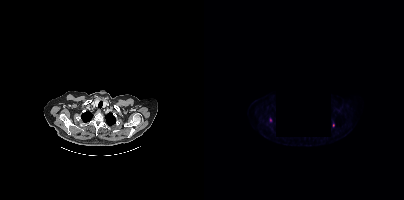
Any black rectangle here is a de-identification mask. Left: CT. Right: PSMA PET, same axial level, 18F tracer. Acquired on Siemens Biograph mCT Flow 20. Slice 371 of 435. Coordinates are pixels of the whole 404×200 image, on the PET (right) panel. (showing 1 of 2 foci) Small PSMA-avid focus (2 to 4 PET voxels across) near (center x, center y): (270, 119).